modality: PSMA PET/CT | tracer: [18F]PSMA-1007 | view: axial | PET matrix: 200×200
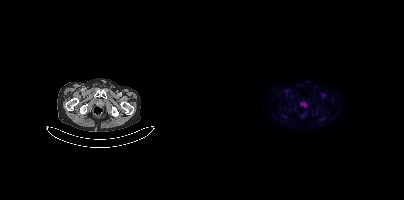
This slice has no annotated PSMA-avid lesion.